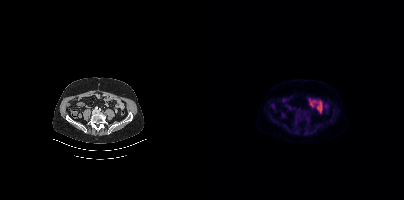
Two-panel axial: CT | PSMA PET, 18F-PSMA tracer. Slice position z = -1360 mm. PET matrix 200×200, 4.1 mm in-plane voxel size. This slice has no annotated PSMA-avid lesion.